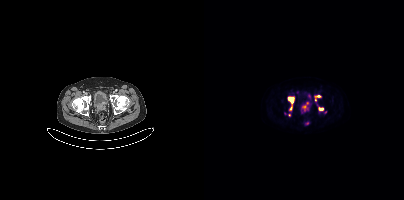
Two-panel axial: CT | PSMA PET, [18F]PSMA-1007 tracer. Slice position z = -100 mm. Coordinates are pixels of the whole 404×200 image, on the PET (right) panel. PSMA-avid tumor lesion bounding boxes (x0,y0,x1,y1): [288,97,293,110]; [302,103,307,110]; [315,97,316,101]; [319,108,323,109]. Small PSMA-avid foci (2 to 4 PET voxels across) near (center x, center y): (309, 95); (319, 96).